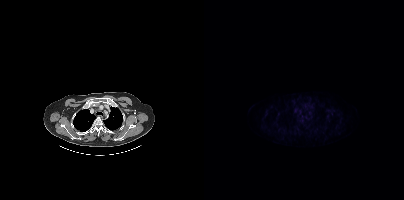
Only PSMA-avid lesion pieces thinner than 2 PET voxels on this slice (not listed).